modality: PSMA PET/CT | tracer: 18F-PSMA | view: axial | PET matrix: 200×200
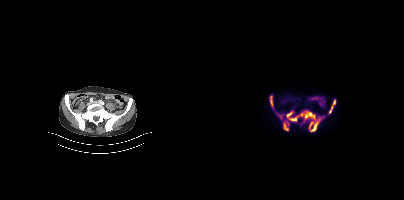
Coordinates are pixels of the whole 404×200 image, on the PET (right) panel. PSMA-avid tumor lesion bounding boxes (x0,y0,x1,y1): [286,110,319,131] [328,99,336,114] [283,122,288,130] [270,96,272,106]. Small PSMA-avid focus (2 to 4 PET voxels across) near (center x, center y): (280, 116).